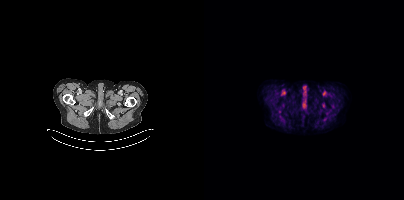
- Paired axial CT (left) and PSMA PET (right), 18F tracer
- acquired on Siemens Biograph mCT Flow 20
- slice 36 of 429
Findings: This slice has no annotated PSMA-avid lesion.